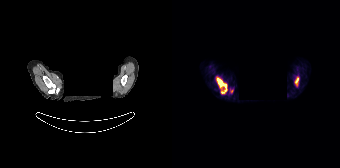
{"modality":"PSMA PET/CT","view":"axial","tracer":"68Ga","image_size":[340,168],"boxes_on":"pet_panel","coord_format":"x0,y0,x1,y1","de-identification":"facial region redacted","lesion_bboxes":[[216,76,227,94],[294,76,299,86]],"small_foci_centers":[[231,91]]}